Left: CT. Right: PSMA PET, same axial level, 68Ga-PSMA tracer. Acquired on Siemens Biograph mCT Flow 20. PET matrix 200×200, 4.1 mm in-plane voxel size.
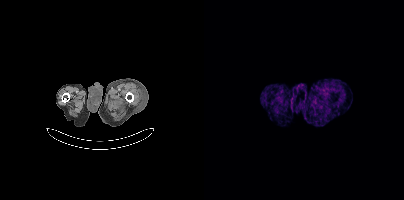
Negative for PSMA-avid disease on this slice.